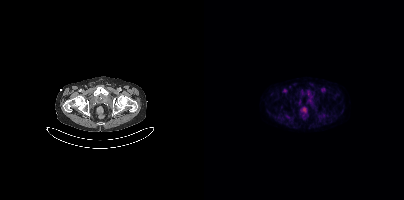
No PSMA-avid tumor lesions on this slice.